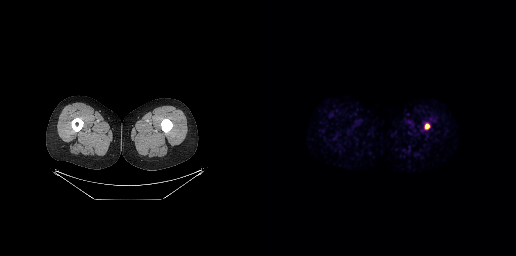
Coordinates are pixels of the whole 516×256 image, on the PET (right) panel. PSMA-avid tumor lesion bounding box (x1, y1, x2, y2): x1=425 y1=124 x2=429 y2=129.